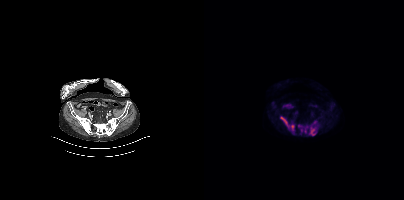
{"image_size":[404,200],"boxes_on":"pet_panel","coord_format":"x0,y0,x1,y1","lesion_bboxes":[[309,128,316,135],[280,116,289,127],[300,128,305,132],[312,120,317,124],[291,125,294,130]],"small_foci_centers":[[300,125]],"modality":"PSMA PET/CT","view":"axial","tracer":"18F-PSMA"}